Technique: Left: CT. Right: PSMA PET, same axial level, 68Ga-PSMA tracer. acquired on Siemens Biograph 64-4R TruePoint. slice position z = -1032 mm. PET matrix 168×168, 4.1 mm in-plane voxel size.
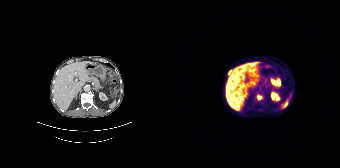
Findings: Coordinates are pixels of the whole 340×168 image, on the PET (right) panel. PSMA-avid tumor lesion bounding box (x1, y1, x2, y2): x1=257 y1=95 x2=261 y2=99. Small PSMA-avid focus (2 to 4 PET voxels across) near (center x, center y): (229, 71).